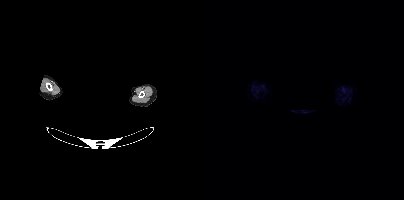
{"image_size":[404,200],"boxes_on":"pet_panel","coord_format":"x0,y0,x1,y1","psma_avid_lesions":false,"modality":"PSMA PET/CT","view":"axial","tracer":"18F-PSMA","de-identification":"head region blanked (face removed)"}